Left: CT. Right: PSMA PET, same axial level, 18F tracer. Slice 91 of 263. PET matrix 256×256, 2.7 mm in-plane voxel size.
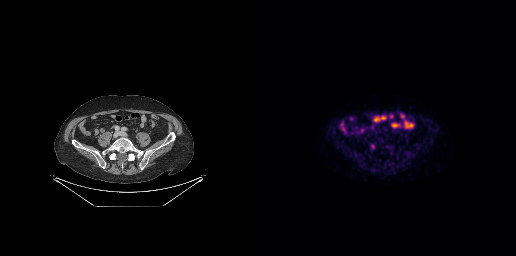
Coordinates are pixels of the whole 516×256 image, on the PET (right) panel. Small PSMA-avid focus (2 to 4 PET voxels across) near (center x, center y): (372, 146).